modality: PSMA PET/CT | tracer: [18F]PSMA-1007 | view: axial
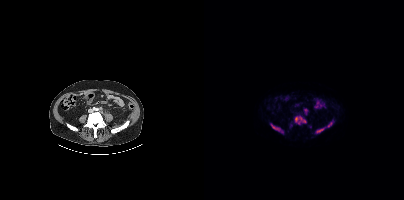
Coordinates are pixels of the whole 404×200 image, on the PET (right) panel. PSMA-avid tumor lesion bounding boxes (x0,y0,x1,y1): [295,116,306,124]; [315,121,332,133]; [271,124,279,130]. Small PSMA-avid focus (2 to 4 PET voxels across) near (center x, center y): (305, 110).